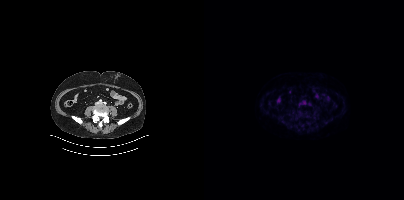
Negative for PSMA-avid disease on this slice.
modality: PSMA PET/CT | tracer: 18F | view: axial | PET matrix: 200×200